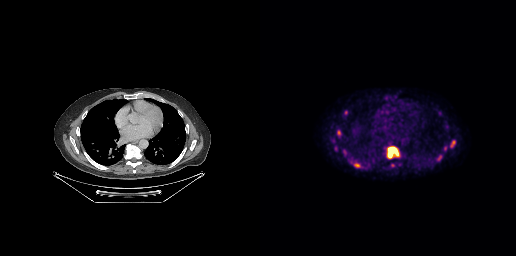
Coordinates are pixels of the whole 516×256 image, on the PET (right) panel. PSMA-avid tumor lesion bounding boxes (x0,y0,x1,y1): [387,146,399,158]; [450,140,455,147]; [354,163,360,167]; [438,155,441,160]. Small PSMA-avid foci (2 to 4 PET voxels across) near (center x, center y): (345, 112); (339, 132); (445, 148).